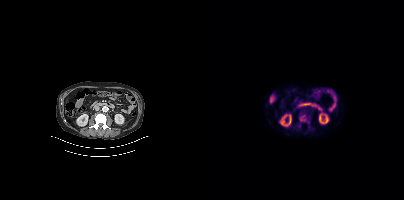
Coordinates are pixels of the whole 404×200 image, on the PET (right) panel. (showing 2 of 4 foci) PSMA-avid tumor lesion bounding box (x0,y0,x1,y1): [299,112,309,123]. Small PSMA-avid focus (2 to 4 PET voxels across) near (center x, center y): (299, 126).
modality: PSMA PET/CT | tracer: 18F | view: axial